Two-panel axial: CT | PSMA PET, [68Ga]Ga-PSMA-11 tracer. Slice 71 of 195. PET matrix 168×168, 4.1 mm in-plane voxel size.
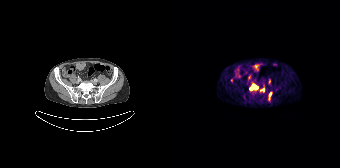
Coordinates are pixels of the whole 340×168 image, on the PET (right) panel. (showing 4 of 5 foci) PSMA-avid tumor lesion bounding box (x1, y1, x2, y2): x1=250 y1=84 x2=257 y2=89. Small PSMA-avid foci (2 to 4 PET voxels across) near (center x, center y): (270, 94); (231, 80); (263, 90).